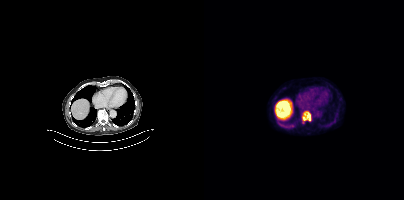
Two-panel axial: CT | PSMA PET, 18F-PSMA tracer. Acquired on Siemens Biograph mCT Flow 20. PET matrix 200×200, 4.1 mm in-plane voxel size.
Coordinates are pixels of the whole 404×200 image, on the PET (right) panel. PSMA-avid tumor lesion bounding boxes (partial; 1 more focus not listed):
| # | x0 | y0 | x1 | y1 |
|---|---|---|---|---|
| 1 | 302 | 111 | 311 | 121 |